- Left: CT. Right: PSMA PET, same axial level, 18F-PSMA tracer
- slice position z = -1212 mm
- PET matrix 200×200, 4.1 mm in-plane voxel size
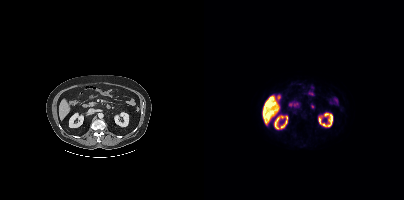
Findings: No PSMA-avid tumor lesions on this slice.